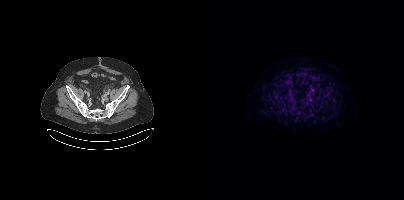
Coordinates are pixels of the whole 404×200 image, on the PET (right) panel. Small PSMA-avid foci (2 to 4 PET voxels across) near (center x, center y): (310, 99); (311, 112). Two-panel axial: CT | PSMA PET, 18F-PSMA tracer. Acquired on Siemens Biograph mCT Flow 20. Slice position z = -645 mm. PET matrix 200×200, 4.1 mm in-plane voxel size.